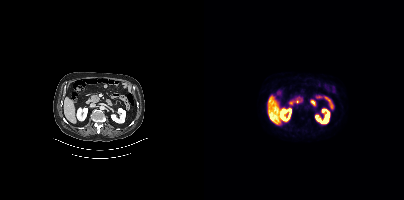
This slice has no annotated PSMA-avid lesion.